Two-panel axial: CT | PSMA PET, 18F tracer. Acquired on Siemens Biograph mCT Flow 20. Slice position z = -916 mm.
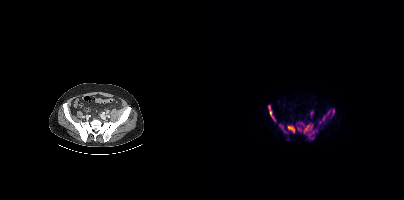
Coordinates are pixels of the whole 404×200 image, on the PET (right) panel. (showing 9 of 11 foci) PSMA-avid tumor lesion bounding boxes (x0,y0,x1,y1): [268,105,275,121]; [304,125,312,132]; [287,126,295,132]; [322,109,331,121]; [308,134,314,139]; [332,109,334,115]; [313,129,317,133]. Small PSMA-avid foci (2 to 4 PET voxels across) near (center x, center y): (282, 126); (300, 129).